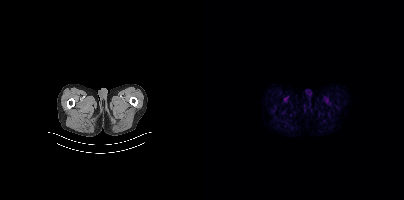
This slice has no annotated PSMA-avid lesion.